Technique: Left: CT. Right: PSMA PET, same axial level, 18F-PSMA tracer. slice 308 of 435.
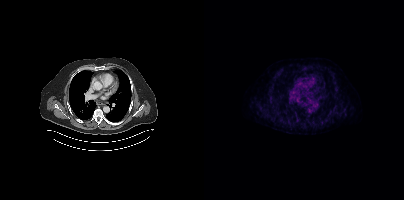
Findings: Only PSMA-avid lesion pieces thinner than 2 PET voxels on this slice (not listed).